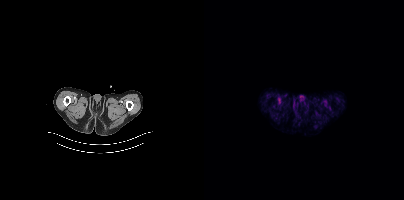
- Two-panel axial: CT | PSMA PET, 18F-PSMA tracer
- slice 34 of 427
Findings: Negative for PSMA-avid disease on this slice.